Two-panel axial: CT | PSMA PET, 18F tracer. Slice position z = -1213 mm. PET matrix 200×200, 4.1 mm in-plane voxel size.
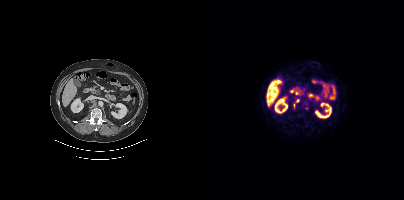
Coordinates are pixels of the whole 404×200 image, on the PET (right) panel. PSMA-avid tumor lesion bounding box (x0, y0)-(x1, y1): (306, 106)-(308, 110). Small PSMA-avid foci (2 to 4 PET voxels across) near (center x, center y): (297, 100) | (293, 105).